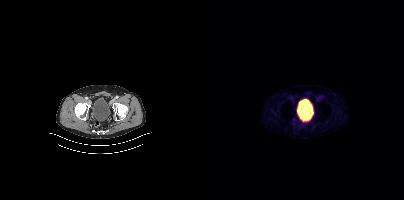
Findings: Coordinates are pixels of the whole 404×200 image, on the PET (right) panel. Small PSMA-avid focus (2 to 4 PET voxels across) near (center x, center y): (293, 119).
Technique: Two-panel axial: CT | PSMA PET, [68Ga]Ga-PSMA-11 tracer.